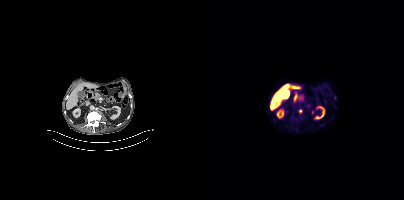
{"modality":"PSMA PET/CT","view":"axial","tracer":"18F-PSMA","image_size":[404,200],"boxes_on":"pet_panel","coord_format":"x0,y0,x1,y1","lesion_bboxes":[],"small_foci_centers":[[300,111]]}